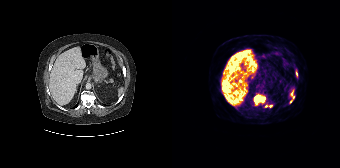
{"modality":"PSMA PET/CT","view":"axial","tracer":"[68Ga]Ga-PSMA-11","image_size":[340,168],"boxes_on":"pet_panel","coord_format":"x0,y0,x1,y1","lesion_bboxes":[[254,94,265,105],[291,93,294,98]],"small_foci_centers":[[270,106],[291,101],[266,106],[296,73]]}